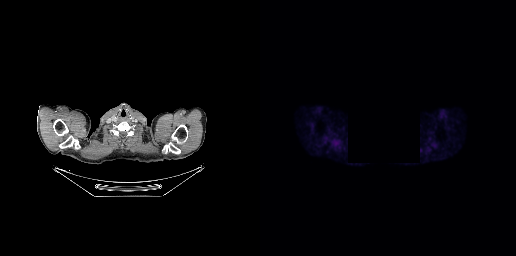
- some pixels were blanked for anonymization
- Two-panel axial: CT | PSMA PET, [18F]PSMA-1007 tracer
- slice position z = -100 mm
Findings: Negative for PSMA-avid disease on this slice.